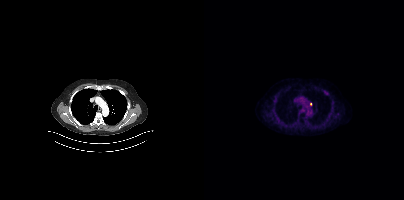
Paired axial CT (left) and PSMA PET (right), [18F]PSMA-1007 tracer. Slice 269 of 356. Coordinates are pixels of the whole 404×200 image, on the PET (right) panel. Small PSMA-avid focus (2 to 4 PET voxels across) near (center x, center y): (310, 103).